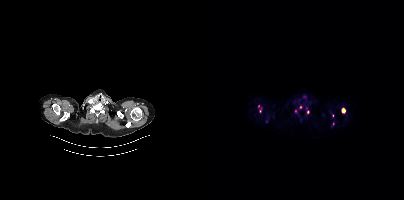
Findings: Coordinates are pixels of the whole 404×200 image, on the PET (right) panel. (showing 5 of 9 foci) PSMA-avid tumor lesion bounding box (x0,y0,x1,y1): [341,108,345,113]. Small PSMA-avid foci (2 to 4 PET voxels across) near (center x, center y): (258, 106); (260, 110); (307, 112); (300, 106).
- Paired axial CT (left) and PSMA PET (right), 18F tracer
- slice 385 of 444